Technique: Left: CT. Right: PSMA PET, same axial level, 18F tracer.
Note: Face de-identified by blanking a block of the head.
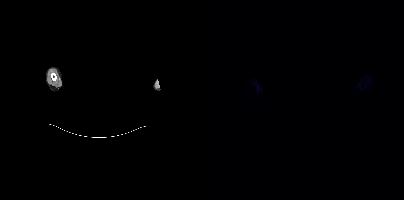
Findings: This slice has no annotated PSMA-avid lesion.